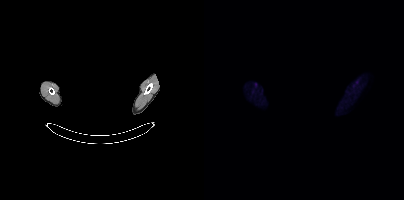
de-identification: rectangular block over head set to black | modality: PSMA PET/CT | tracer: 18F | view: axial | PET matrix: 200×200
Negative for PSMA-avid disease on this slice.